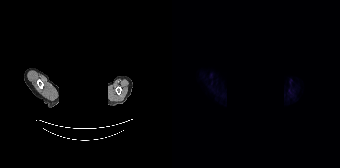
- Left: CT. Right: PSMA PET, same axial level, 18F-PSMA tracer
- slice 149 of 165
- facial anatomy redacted by setting a rectangular region of the head to black
Findings: Negative for PSMA-avid disease on this slice.